Paired axial CT (left) and PSMA PET (right), [18F]PSMA-1007 tracer.
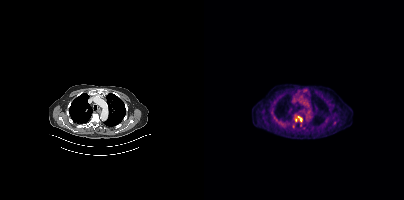
Coordinates are pixels of the whole 404×200 image, on the PET (right) panel. PSMA-avid tumor lesion bounding boxes (partial; 1 more focus not listed):
| # | x0 | y0 | x1 | y1 |
|---|---|---|---|---|
| 1 | 298 | 116 | 301 | 121 |